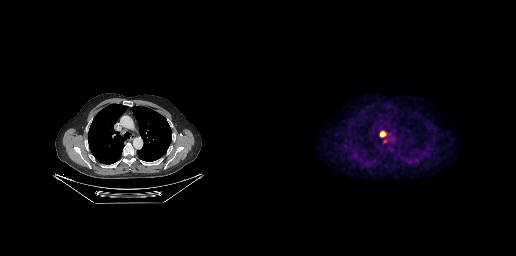
Coordinates are pixels of the whole 516×256 image, on the PET (right) panel. PSMA-avid tumor lesion bounding box (x0, y0)-(x1, y1): (380, 131)-(385, 136).